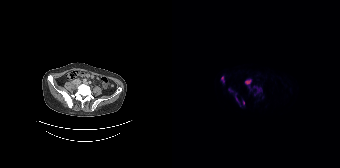
Coordinates are pixels of the whole 340×168 image, on the PET (right) panel. PSMA-avid tumor lesion bounding boxes (x0, y0)-(x1, y1): (253, 85)-(262, 94) | (245, 79)-(251, 88) | (221, 76)-(224, 83) | (235, 93)-(239, 102) | (228, 88)-(233, 92). Small PSMA-avid foci (2 to 4 PET voxels across) near (center x, center y): (243, 102) | (239, 105). Paired axial CT (left) and PSMA PET (right), [18F]PSMA-1007 tracer. Slice 61 of 165. PET matrix 168×168, 4.1 mm in-plane voxel size.